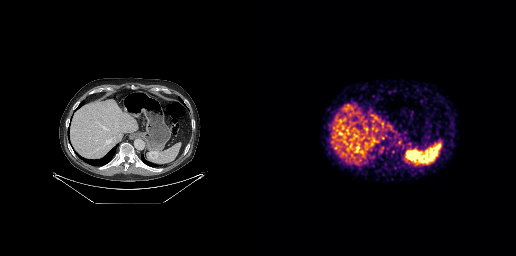
Coordinates are pixels of the whole 516×256 image, on the PET (right) panel. PSMA-avid tumor lesion bounding box (x0, y0)-(x1, y1): (407, 150)-(417, 159). Small PSMA-avid focus (2 to 4 PET voxels across) near (center x, center y): (433, 150). Two-panel axial: CT | PSMA PET, [68Ga]Ga-PSMA-11 tracer. Slice 162 of 263. PET matrix 256×256, 2.7 mm in-plane voxel size.